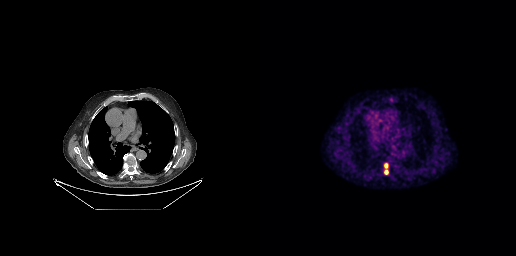
{"modality":"PSMA PET/CT","view":"axial","tracer":"18F-PSMA","image_size":[516,256],"boxes_on":"pet_panel","coord_format":"x0,y0,x1,y1","lesion_bboxes":[[384,163,388,174]]}